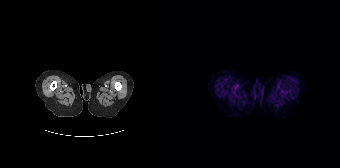
{"modality":"PSMA PET/CT","view":"axial","tracer":"68Ga","image_size":[340,168],"boxes_on":"pet_panel","coord_format":"x0,y0,x1,y1","psma_avid_lesions":false}